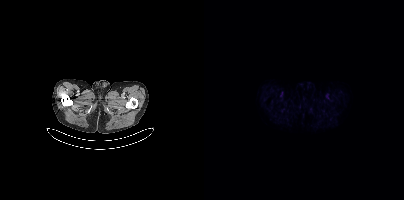
No PSMA-avid tumor lesions on this slice.